Left: CT. Right: PSMA PET, same axial level, 18F-PSMA tracer. PET matrix 200×200, 4.1 mm in-plane voxel size.
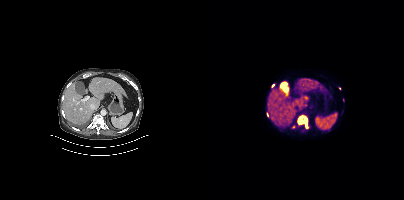
Coordinates are pixels of the whole 404×200 image, on the PET (right) panel. (showing 4 of 5 foci) PSMA-avid tumor lesion bounding box (x0,y0,x1,y1): [297,115,308,128]. Small PSMA-avid foci (2 to 4 PET voxels across) near (center x, center y): (273, 85); (267, 114); (339, 88).